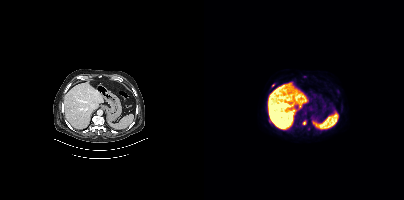
modality: PSMA PET/CT | tracer: 18F-PSMA | view: axial | PET matrix: 200×200
Coordinates are pixels of the whole 404×200 image, on the PET (right) panel. Small PSMA-avid foci (2 to 4 PET voxels across) near (center x, center y): (304, 122) / (304, 76) / (273, 85).